Paired axial CT (left) and PSMA PET (right), 18F tracer. Head region blanked for anonymization (face removed).
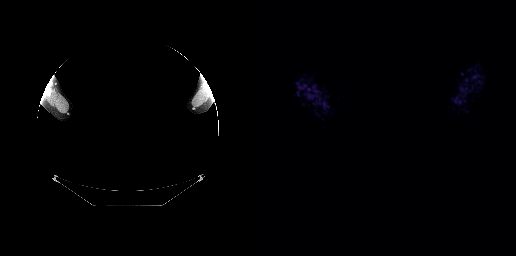
Negative for PSMA-avid disease on this slice.